modality: PSMA PET/CT | tracer: 18F | view: axial
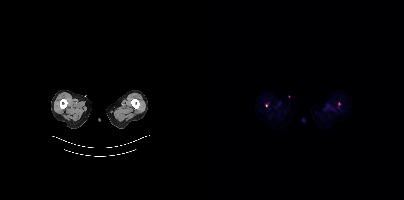
Coordinates are pixels of the whole 404×200 image, on the PET (right) panel. Small PSMA-avid foci (2 to 4 PET voxels across) near (center x, center y): (339, 103) | (266, 105).